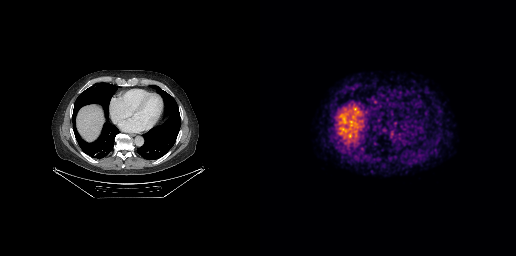
{"image_size":[516,256],"boxes_on":"pet_panel","coord_format":"x0,y0,x1,y1","psma_avid_lesions":false,"modality":"PSMA PET/CT","view":"axial","tracer":"68Ga-PSMA"}